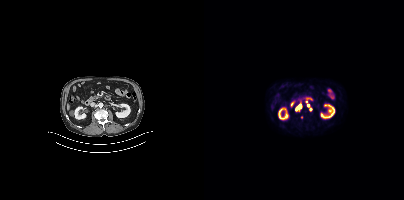
modality: PSMA PET/CT | tracer: [18F]PSMA-1007 | view: axial | PET matrix: 200×200
Coordinates are pixels of the whole 404×200 image, on the PET (right) panel. (showing 2 of 6 foci) PSMA-avid tumor lesion bounding box (x1, y1, x2, y2): x1=296 y1=105 x2=301 y2=109. Small PSMA-avid focus (2 to 4 PET voxels across) near (center x, center y): (310, 108).